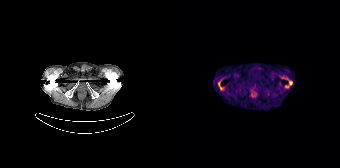
modality: PSMA PET/CT | tracer: 68Ga-PSMA | view: axial | PET matrix: 168×168
Coordinates are pixels of the whole 340×168 image, on the PET (right) panel. PSMA-avid tumor lesion bounding boxes (x1, y1, x2, y2): x1=285 y1=80 x2=292 y2=87 / x1=218 y1=81 x2=223 y2=90.